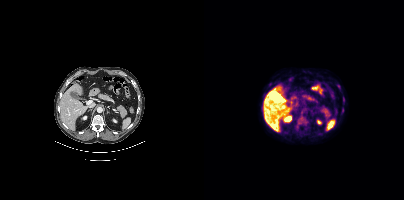
{"modality":"PSMA PET/CT","view":"axial","tracer":"[18F]PSMA-1007","image_size":[404,200],"boxes_on":"pet_panel","coord_format":"x0,y0,x1,y1","lesion_bboxes":[],"small_foci_centers":[[344,106]]}